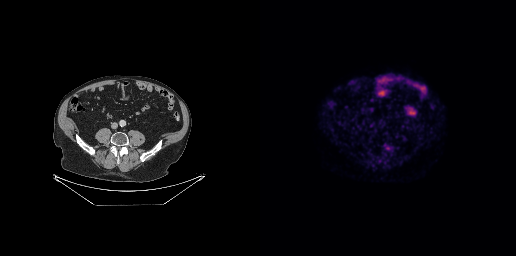
Coordinates are pixels of the whole 516×256 image, on the PET (right) panel. (showing 1 of 2 foci) PSMA-avid tumor lesion bounding box (x0,y0,x1,y1): [386,146,390,149].